modality: PSMA PET/CT | tracer: 68Ga | view: axial
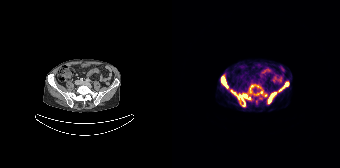
Coordinates are pixels of the whole 340×168 image, on the PET (right) panel. (showing 8 of 10 foci) PSMA-avid tumor lesion bounding boxes (x0,y0,x1,y1): [231,90,250,106], [268,92,276,103], [221,81,228,87], [250,85,253,92], [279,87,283,91]. Small PSMA-avid foci (2 to 4 PET voxels across) near (center x, center y): (287, 84), (222, 77), (257, 86).